- Paired axial CT (left) and PSMA PET (right), 18F-PSMA tracer
- slice position z = -802 mm
- PET matrix 200×200, 4.1 mm in-plane voxel size
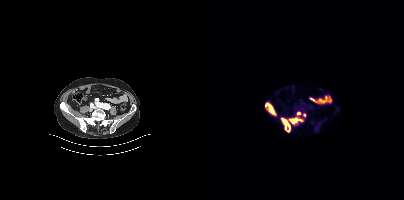
Findings: Coordinates are pixels of the whole 404×200 image, on the PET (right) panel. PSMA-avid tumor lesion bounding boxes (x0,y0,x1,y1): [265,102,276,115]; [281,118,290,132]; [289,118,302,123]. Small PSMA-avid foci (2 to 4 PET voxels across) near (center x, center y): (298, 113); (304, 115).